modality: PSMA PET/CT | tracer: [18F]PSMA-1007 | view: axial
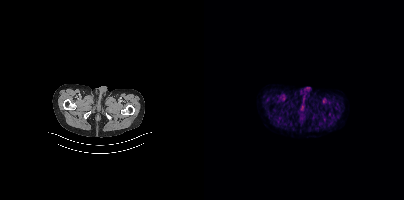
No tumor lesions annotated on this slice.